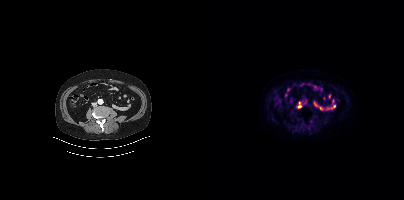
Findings: Coordinates are pixels of the whole 404×200 image, on the PET (right) panel. Small PSMA-avid focus (2 to 4 PET voxels across) near (center x, center y): (299, 106).
Technique: Two-panel axial: CT | PSMA PET, 18F-PSMA tracer.